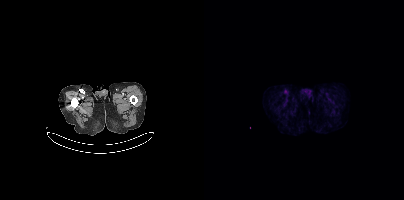
{"modality":"PSMA PET/CT","view":"axial","tracer":"18F","image_size":[404,200],"boxes_on":"pet_panel","coord_format":"x0,y0,x1,y1","lesion_bboxes":[],"small_foci_centers":[[285,91]]}